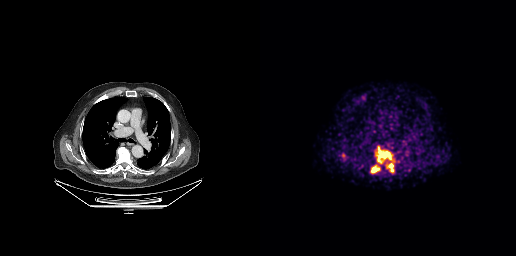
{"modality":"PSMA PET/CT","view":"axial","tracer":"[68Ga]Ga-PSMA-11","image_size":[516,256],"boxes_on":"pet_panel","coord_format":"x0,y0,x1,y1","lesion_bboxes":[[375,146,394,172],[370,165,380,173]]}